Two-panel axial: CT | PSMA PET, 18F tracer. Acquired on Siemens Biograph mCT Flow 20. Slice 124 of 423. PET matrix 200×200, 4.1 mm in-plane voxel size.
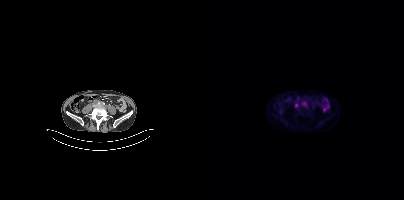
Coordinates are pixels of the whole 404×200 image, on the PET (right) panel. Small PSMA-avid foci (2 to 4 PET voxels across) near (center x, center y): (296, 105), (304, 103).